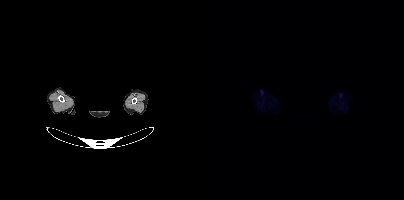
{"modality":"PSMA PET/CT","view":"axial","tracer":"[18F]PSMA-1007","image_size":[404,200],"boxes_on":"pet_panel","coord_format":"x0,y0,x1,y1","psma_avid_lesions":false,"redaction":"facial region redacted"}